Paired axial CT (left) and PSMA PET (right), 18F-PSMA tracer. The face region was removed for patient privacy by blanking a rectangle over the head.
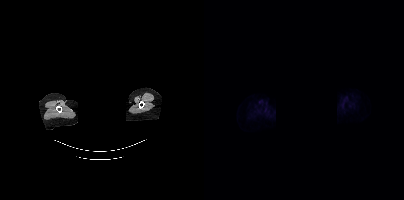
This slice has no annotated PSMA-avid lesion.